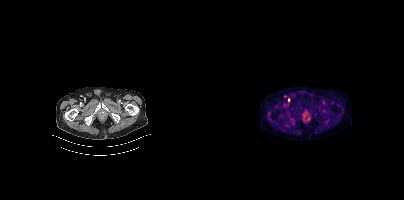
Coordinates are pixels of the whole 404×200 image, on the PET (right) panel. (showing 1 of 2 foci) Small PSMA-avid focus (2 to 4 PET voxels across) near (center x, center y): (288, 99).